Two-panel axial: CT | PSMA PET, 18F-PSMA tracer. Slice position z = -636 mm.
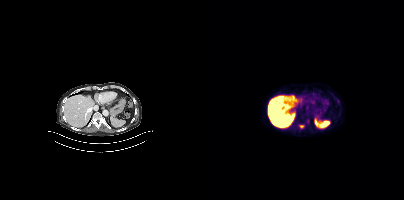
Coordinates are pixels of the whole 404×200 image, on the PET (right) panel. PSMA-avid tumor lesion bounding box (x1, y1, x2, y2): x1=299 y1=125 x2=304 y2=128. Small PSMA-avid focus (2 to 4 PET voxels across) near (center x, center y): (338, 101).